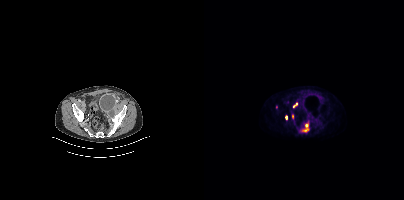
modality: PSMA PET/CT | tracer: 18F-PSMA | view: axial
Coordinates are pixels of the whole 404×200 image, on the PET (right) panel. PSMA-avid tumor lesion bounding boxes (x1, y1, x2, y2): x1=304 y1=124 x2=308 y2=129 / x1=293 y1=103 x2=297 y2=107 / x1=285 y1=115 x2=287 y2=119. Small PSMA-avid foci (2 to 4 PET voxels across) near (center x, center y): (276, 107) / (292, 116).